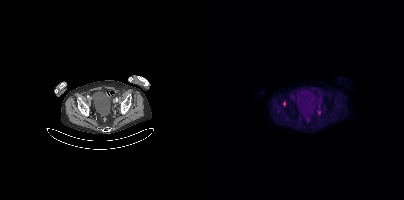
{"modality":"PSMA PET/CT","view":"axial","tracer":"[18F]PSMA-1007","image_size":[404,200],"boxes_on":"pet_panel","coord_format":"x0,y0,x1,y1","partial":true,"lesion_bboxes":[],"small_foci_centers":[[284,103]]}